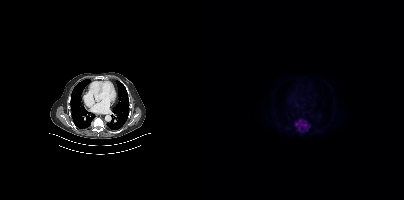
{"image_size":[404,200],"boxes_on":"pet_panel","coord_format":"x0,y0,x1,y1","lesion_bboxes":[[295,119,310,131]],"modality":"PSMA PET/CT","view":"axial","tracer":"18F-PSMA"}